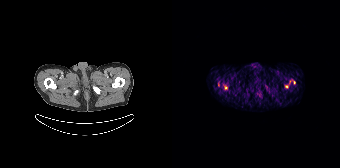
Left: CT. Right: PSMA PET, same axial level, 68Ga-PSMA tracer. Slice 11 of 165. PET matrix 168×168, 4.1 mm in-plane voxel size. Coordinates are pixels of the whole 340×168 image, on the PET (right) panel. (showing 3 of 4 foci) PSMA-avid tumor lesion bounding box (x0, y0)-(x1, y1): (223, 84)-(227, 89). Small PSMA-avid foci (2 to 4 PET voxels across) near (center x, center y): (218, 84) / (286, 86).